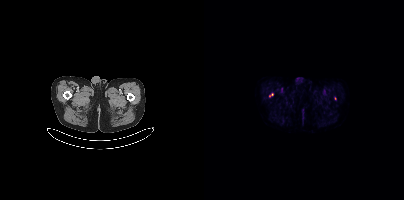
Coordinates are pixels of the whole 404×200 image, on the PET (right) panel. (showing 1 of 2 foci) PSMA-avid tumor lesion bounding box (x0,y0,x1,y1): [269,93,273,96].